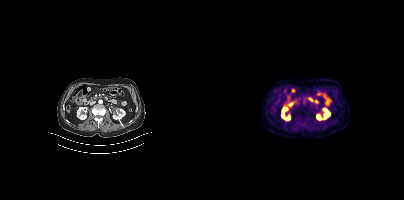
No PSMA-avid tumor lesions on this slice.